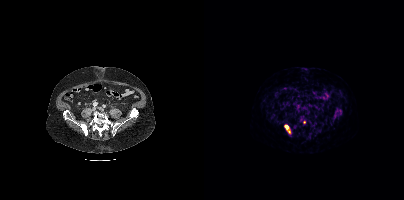
{"image_size":[404,200],"boxes_on":"pet_panel","coord_format":"x0,y0,x1,y1","partial":true,"lesion_bboxes":[[284,125,290,133]],"small_foci_centers":[[304,122]],"modality":"PSMA PET/CT","view":"axial","tracer":"[68Ga]Ga-PSMA-11"}